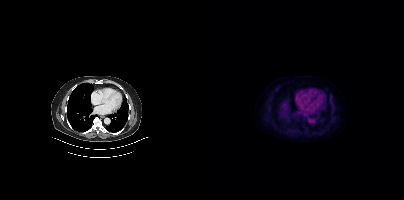
- Left: CT. Right: PSMA PET, same axial level, 18F-PSMA tracer
- slice 234 of 381
Findings: No tumor lesions annotated on this slice.